Technique: Left: CT. Right: PSMA PET, same axial level, 18F-PSMA tracer.
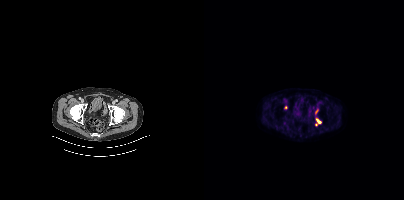
Findings: Coordinates are pixels of the whole 404×200 image, on the PET (right) panel. PSMA-avid tumor lesion bounding box (x0,y0,x1,y1): [315,118,321,125]. Small PSMA-avid foci (2 to 4 PET voxels across) near (center x, center y): (316, 111) (285, 107).